Two-panel axial: CT | PSMA PET, 18F-PSMA tracer. Slice 265 of 431. PET matrix 200×200, 4.1 mm in-plane voxel size.
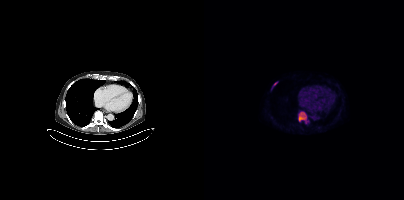
Coordinates are pixels of the whole 404×200 image, on the PET (right) panel. PSMA-avid tumor lesion bounding boxes (x0, y0)-(x1, y1): (298, 111)-(308, 123) | (273, 82)-(277, 86).